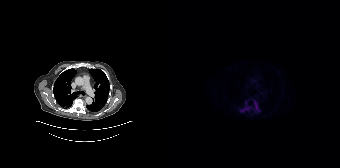
modality: PSMA PET/CT | tracer: 18F | view: axial | PET matrix: 168×168
Coordinates are pixels of the whole 340×168 image, on the PET (right) panel. (showing 2 of 3 foci) PSMA-avid tumor lesion bounding boxes (x0,y0,x1,y1): [254,101,259,111], [240,107,249,111].